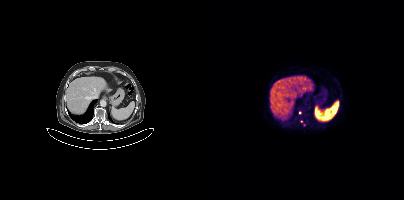
modality: PSMA PET/CT | tracer: [18F]PSMA-1007 | view: axial | PET matrix: 200×200
Coordinates are pixels of the whole 404×200 image, on the PET (right) panel. (showing 1 of 2 foci) Small PSMA-avid focus (2 to 4 PET voxels across) near (center x, center y): (299, 112).